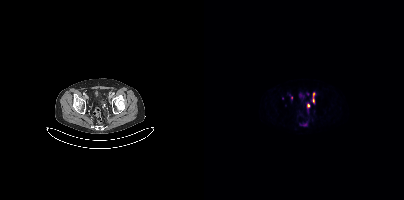
Technique: Paired axial CT (left) and PSMA PET (right), [68Ga]Ga-PSMA-11 tracer. acquired on Siemens Biograph mCT Flow 20.
Findings: Coordinates are pixels of the whole 404×200 image, on the PET (right) panel. PSMA-avid tumor lesion bounding box (x0,y0,x1,y1): [312,93,315,103]. Small PSMA-avid foci (2 to 4 PET voxels across) near (center x, center y): (304, 124) (307, 94) (308, 105) (291, 97).